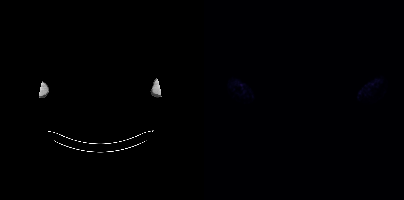
{"modality":"PSMA PET/CT","view":"axial","tracer":"18F-PSMA","image_size":[404,200],"boxes_on":"pet_panel","coord_format":"x0,y0,x1,y1","psma_avid_lesions":false,"redaction":"rectangular block over head set to black"}